Two-panel axial: CT | PSMA PET, [68Ga]Ga-PSMA-11 tracer. PET matrix 168×168, 4.1 mm in-plane voxel size.
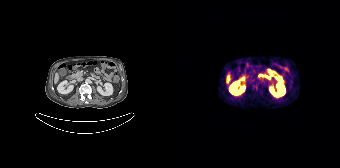
This slice has no annotated PSMA-avid lesion.